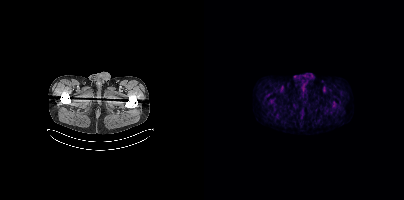
{"modality":"PSMA PET/CT","view":"axial","tracer":"[18F]PSMA-1007","image_size":[404,200],"boxes_on":"pet_panel","coord_format":"x0,y0,x1,y1","psma_avid_lesions":false}